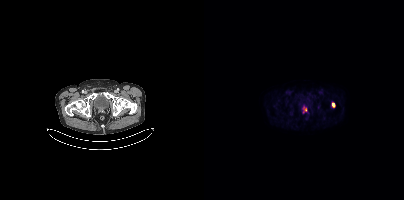
Technique: Two-panel axial: CT | PSMA PET, 18F tracer.
Findings: Coordinates are pixels of the whole 404×200 image, on the PET (right) panel. PSMA-avid tumor lesion bounding box (x1, y1, x2, y2): x1=303 y1=107 x2=307 y2=112. Small PSMA-avid focus (2 to 4 PET voxels across) near (center x, center y): (333, 104).